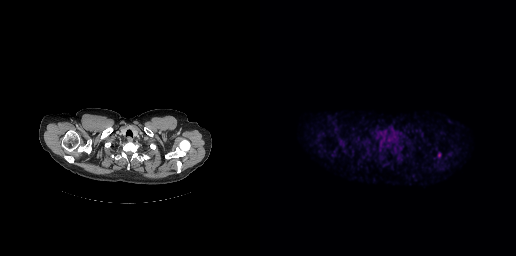
Left: CT. Right: PSMA PET, same axial level, [18F]PSMA-1007 tracer. Slice 217 of 263. PET matrix 256×256, 2.7 mm in-plane voxel size.
Coordinates are pixels of the whole 516×256 image, on the PET (right) panel. PSMA-avid tumor lesion bounding boxes:
| # | x0 | y0 | x1 | y1 |
|---|---|---|---|---|
| 1 | 438 | 153 | 440 | 157 |